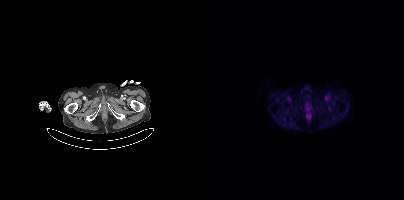
Left: CT. Right: PSMA PET, same axial level, [18F]PSMA-1007 tracer. This slice has no annotated PSMA-avid lesion.